Two-panel axial: CT | PSMA PET, 18F-PSMA tracer. PET matrix 200×200, 4.1 mm in-plane voxel size.
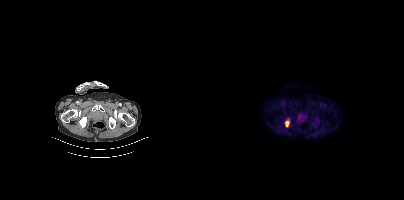
Coordinates are pixels of the whole 404×200 image, on the PET (right) panel. PSMA-avid tumor lesion bounding boxes:
| # | x0 | y0 | x1 | y1 |
|---|---|---|---|---|
| 1 | 285 | 118 | 290 | 126 |